Two-panel axial: CT | PSMA PET, 18F tracer. Slice 74 of 411. PET matrix 200×200, 4.1 mm in-plane voxel size.
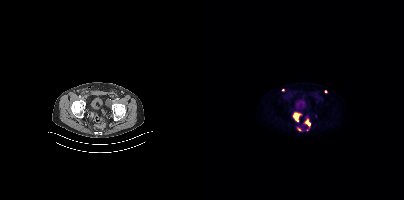
Coordinates are pixels of the whole 404×200 image, on the PET (right) panel. PSMA-avid tumor lesion bounding boxes:
| # | x0 | y0 | x1 | y1 |
|---|---|---|---|---|
| 1 | 293 | 112 | 301 | 121 |
| 2 | 304 | 119 | 310 | 127 |
| 3 | 297 | 128 | 301 | 130 |
Small PSMA-avid foci (2 to 4 PET voxels across) near (center x, center y): (283, 90); (325, 91).